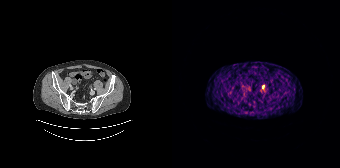
- Paired axial CT (left) and PSMA PET (right), 68Ga-PSMA tracer
- PET matrix 168×168, 4.1 mm in-plane voxel size
Findings: Only PSMA-avid lesion pieces thinner than 2 PET voxels on this slice (not listed).